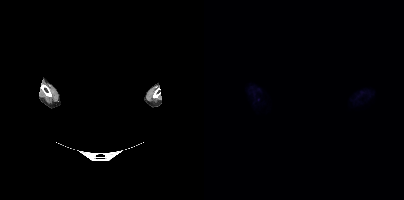
redaction: privacy mask over head | modality: PSMA PET/CT | tracer: 18F-PSMA | view: axial | PET matrix: 200×200
This slice has no annotated PSMA-avid lesion.